Technique: Left: CT. Right: PSMA PET, same axial level, 18F-PSMA tracer. acquired on GE Discovery 690. slice position z = -732 mm. PET matrix 256×256, 2.7 mm in-plane voxel size.
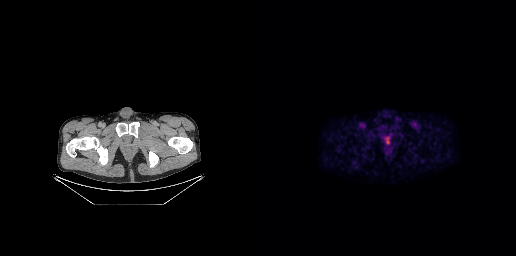
Findings: Negative for PSMA-avid disease on this slice.